Left: CT. Right: PSMA PET, same axial level, 18F tracer. PET matrix 200×200, 4.1 mm in-plane voxel size.
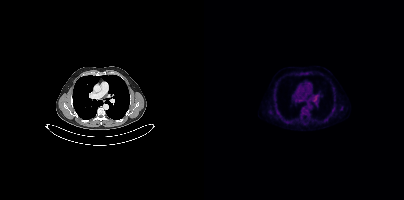
This slice has no annotated PSMA-avid lesion.